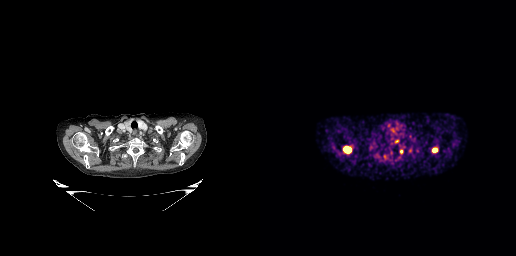
Coordinates are pixels of the whole 516×256 image, on the PET (right) panel. PSMA-avid tumor lesion bounding boxes (x0,y0,x1,y1): [344,147,350,152], [433,148,437,151]. Small PSMA-avid foci (2 to 4 PET voxels across) near (center x, center y): (401, 151), (396, 141), (414, 140), (400, 133).